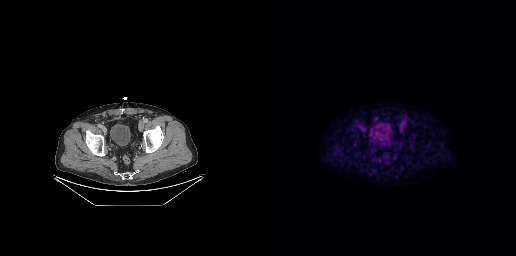
No tumor lesions annotated on this slice. Left: CT. Right: PSMA PET, same axial level, [18F]PSMA-1007 tracer. Acquired on GE Discovery 690. Slice position z = -688 mm. PET matrix 256×256, 2.7 mm in-plane voxel size.